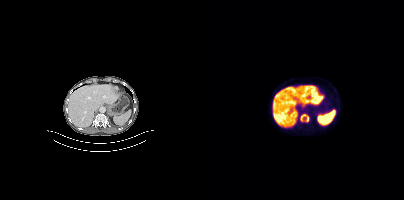
Paired axial CT (left) and PSMA PET (right), 18F tracer. PET matrix 200×200, 4.1 mm in-plane voxel size. Coordinates are pixels of the whole 404×200 image, on the PET (right) panel. (showing 1 of 2 foci) PSMA-avid tumor lesion bounding box (x1, y1, x2, y2): x1=300 y1=113 x2=309 y2=122.